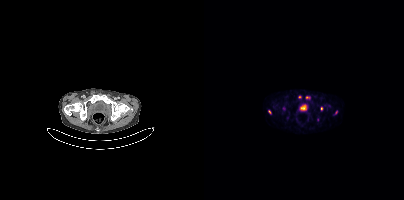
Coordinates are pixels of the whole 404×200 image, on the PET (right) panel. (showing 3 of 4 foci) Small PSMA-avid foci (2 to 4 PET voxels across) near (center x, center y): (307, 97) | (269, 111) | (321, 108).